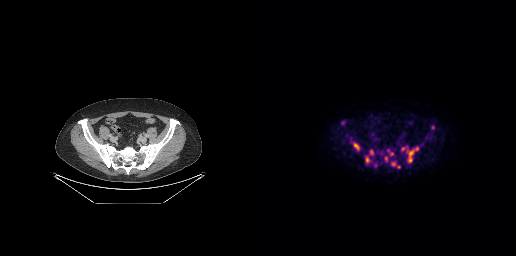
Technique: Two-panel axial: CT | PSMA PET, [18F]PSMA-1007 tracer. acquired on GE Discovery 690. slice 97 of 299. PET matrix 256×256, 2.7 mm in-plane voxel size.
Findings: Coordinates are pixels of the whole 516×256 image, on the PET (right) panel. (showing 9 of 10 foci) PSMA-avid tumor lesion bounding boxes (x1, y1, x2, y2): x1=406 y1=147 x2=418 y2=161 | x1=353 y1=142 x2=359 y2=150 | x1=366 y1=157 x2=369 y2=162 | x1=370 y1=150 x2=373 y2=154 | x1=402 y1=147 x2=406 y2=150. Small PSMA-avid foci (2 to 4 PET voxels across) near (center x, center y): (393, 163) | (386, 158) | (392, 154) | (399, 167).